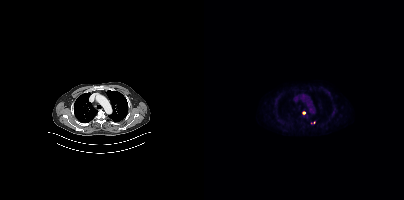
{"image_size":[404,200],"boxes_on":"pet_panel","coord_format":"x0,y0,x1,y1","partial":true,"lesion_bboxes":[],"small_foci_centers":[[303,112]],"modality":"PSMA PET/CT","view":"axial","tracer":"18F-PSMA"}